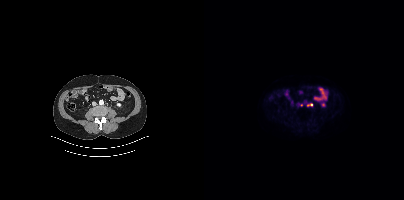
Coordinates are pixels of the whole 404×200 image, on the PET (right) panel. (showing 1 of 2 foci) PSMA-avid tumor lesion bounding box (x1, y1, x2, y2): x1=307 y1=103 x2=312 y2=106.